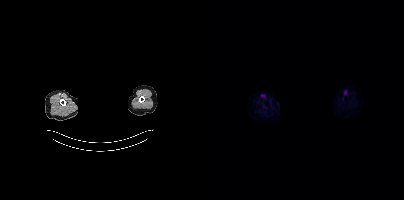
Paired axial CT (left) and PSMA PET (right), 18F-PSMA tracer. Slice position z = -1060 mm. PET matrix 200×200, 4.1 mm in-plane voxel size. Head region blanked for anonymization (face removed). No tumor lesions annotated on this slice.